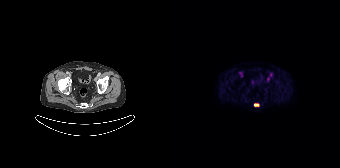
Coordinates are pixels of the whole 340×168 image, on the PET (right) panel. PSMA-avid tumor lesion bounding box (x0,y0,x1,y1): [254,103,259,106].
modality: PSMA PET/CT | tracer: 18F-PSMA | view: axial | PET matrix: 168×168